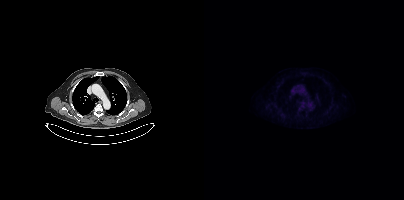
Negative for PSMA-avid disease on this slice. Left: CT. Right: PSMA PET, same axial level, 18F-PSMA tracer. Acquired on Siemens Biograph mCT Flow 20.